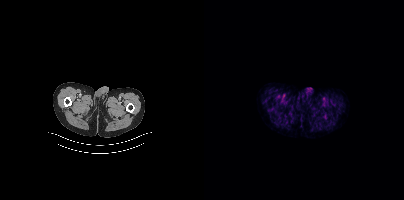
Findings: Negative for PSMA-avid disease on this slice.
Technique: Left: CT. Right: PSMA PET, same axial level, 18F-PSMA tracer.